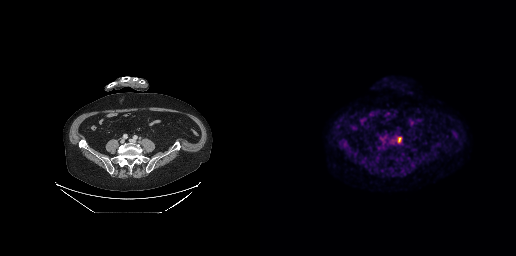
Two-panel axial: CT | PSMA PET, [18F]PSMA-1007 tracer. Acquired on GE Discovery 690. Slice position z = -568 mm. PET matrix 256×256, 2.7 mm in-plane voxel size. Coordinates are pixels of the whole 516×256 image, on the PET (right) panel. PSMA-avid tumor lesion bounding box (x0,y0,x1,y1): [397,137,401,143].